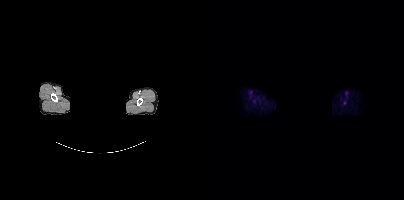
{"modality":"PSMA PET/CT","view":"axial","tracer":"18F-PSMA","image_size":[404,200],"boxes_on":"pet_panel","coord_format":"x0,y0,x1,y1","lesion_bboxes":[],"small_foci_centers":[[344,102]],"de-identification":"head region blacked out before release"}